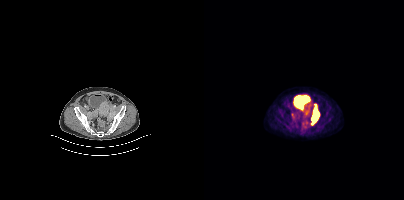
{"image_size":[404,200],"boxes_on":"pet_panel","coord_format":"x0,y0,x1,y1","partial":true,"lesion_bboxes":[[311,106,319,124],[304,108,311,115],[291,114,295,119]],"modality":"PSMA PET/CT","view":"axial","tracer":"[18F]PSMA-1007"}